Technique: Two-panel axial: CT | PSMA PET, 68Ga-PSMA tracer. acquired on Siemens Biograph 64-4R TruePoint. PET matrix 168×168, 4.1 mm in-plane voxel size.
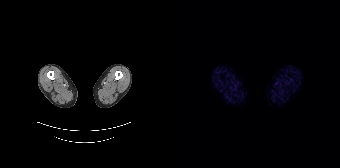
Findings: This slice has no annotated PSMA-avid lesion.